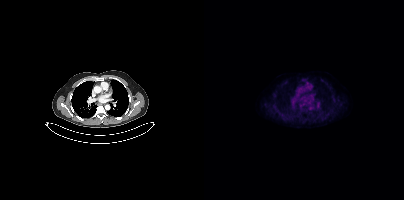
Findings: Negative for PSMA-avid disease on this slice.
- Two-panel axial: CT | PSMA PET, 18F-PSMA tracer
- slice 303 of 429
- PET matrix 200×200, 4.1 mm in-plane voxel size